Two-panel axial: CT | PSMA PET, [68Ga]Ga-PSMA-11 tracer. Slice 19 of 263. PET matrix 256×256, 2.7 mm in-plane voxel size.
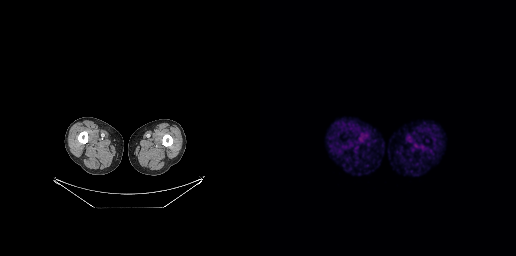
No tumor lesions annotated on this slice.